Two-panel axial: CT | PSMA PET, [18F]PSMA-1007 tracer. Acquired on Siemens Biograph mCT Flow 20. PET matrix 200×200, 4.1 mm in-plane voxel size. The face region was removed for patient privacy by blanking a rectangle over the head.
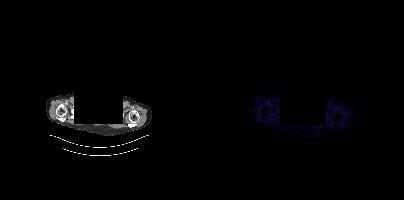
Negative for PSMA-avid disease on this slice.